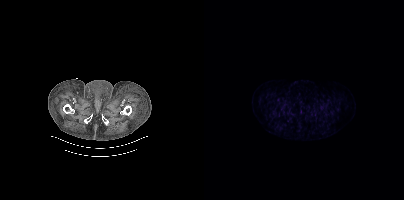
Technique: Paired axial CT (left) and PSMA PET (right), [18F]PSMA-1007 tracer. acquired on Siemens Biograph mCT Flow 20. PET matrix 200×200, 4.1 mm in-plane voxel size.
Findings: This slice has no annotated PSMA-avid lesion.